Paired axial CT (left) and PSMA PET (right), 18F tracer. Acquired on Siemens Biograph mCT Flow 20. Slice position z = -1455 mm.
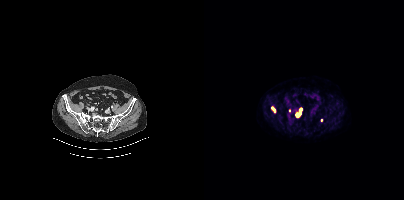
Coordinates are pixels of the whole 404×200 image, on the PET (right) panel. PSMA-avid tumor lesion bounding boxes (x1, y1, x2, y2): x1=296 y1=112 x2=300 y2=116 | x1=272 y1=107 x2=275 y2=111. Small PSMA-avid foci (2 to 4 PET voxels across) near (center x, center y): (289, 110) | (300, 108) | (321, 119).